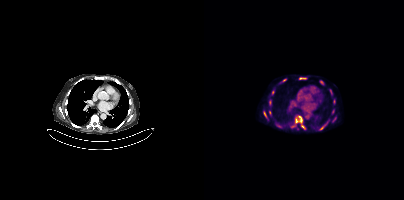
modality: PSMA PET/CT | tracer: 18F-PSMA | view: axial
Coordinates are pixels of the whole 404×200 image, on the PET (right) panel. (showing 12 of 15 foci) PSMA-avid tumor lesion bounding boxes (x1, y1, x2, y2): x1=295 y1=116 x2=302 y2=123 / x1=299 y1=77 x2=306 y2=79 / x1=320 y1=80 x2=323 y2=84 / x1=320 y1=124 x2=325 y2=129 / x1=264 y1=112 x2=266 y2=116. Small PSMA-avid foci (2 to 4 PET voxels across) near (center x, center y): (302, 126) / (284, 80) / (270, 102) / (331, 91) / (272, 93) / (334, 100) / (269, 112).